- Two-panel axial: CT | PSMA PET, 18F-PSMA tracer
- PET matrix 200×200, 4.1 mm in-plane voxel size
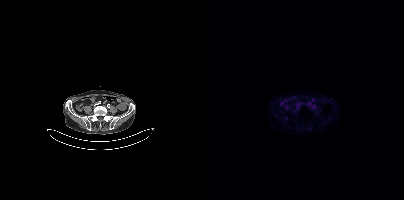
Findings: This slice has no annotated PSMA-avid lesion.